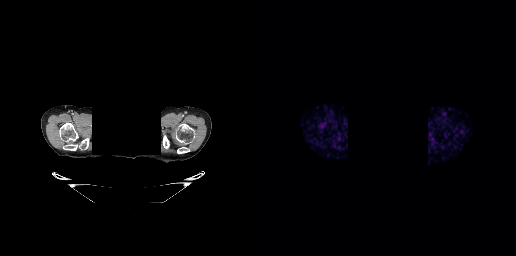
No tumor lesions annotated on this slice. Paired axial CT (left) and PSMA PET (right), 68Ga tracer. PET matrix 256×256, 2.7 mm in-plane voxel size. An anonymization step blacked out a rectangle over the head in this scan.